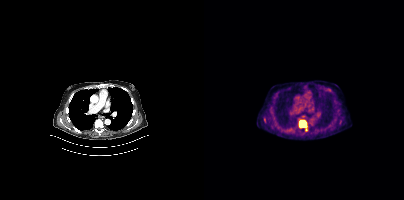
Coordinates are pixels of the whole 404×200 image, on the PET (right) panel. (showing 1 of 2 foci) PSMA-avid tumor lesion bounding box (x0, y0)-(x1, y1): (299, 120)-(305, 127).
modality: PSMA PET/CT | tracer: 18F-PSMA | view: axial